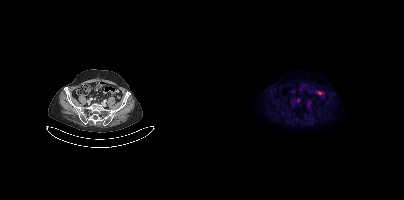
Technique: Two-panel axial: CT | PSMA PET, 18F-PSMA tracer. slice position z = -825 mm. PET matrix 200×200, 4.1 mm in-plane voxel size.
Findings: No tumor lesions annotated on this slice.